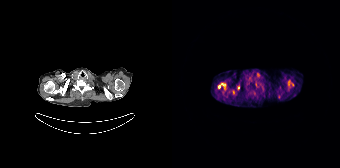
Left: CT. Right: PSMA PET, same axial level, 68Ga tracer. PET matrix 168×168, 4.1 mm in-plane voxel size. Coordinates are pixels of the whole 340×168 image, on the PET (right) panel. (showing 7 of 8 foci) PSMA-avid tumor lesion bounding boxes (x1, y1, x2, y2): x1=218 y1=83 x2=225 y2=88 / x1=288 y1=81 x2=289 y2=85. Small PSMA-avid foci (2 to 4 PET voxels across) near (center x, center y): (233, 91) / (254, 92) / (278, 96) / (250, 80) / (238, 87).